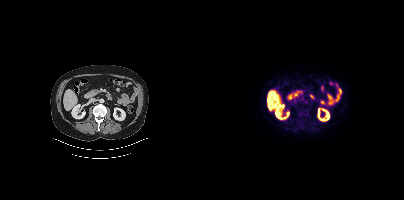
{"modality":"PSMA PET/CT","view":"axial","tracer":"[18F]PSMA-1007","image_size":[404,200],"boxes_on":"pet_panel","coord_format":"x0,y0,x1,y1","partial":true,"lesion_bboxes":[[297,107,308,116]],"small_foci_centers":[[304,103]]}